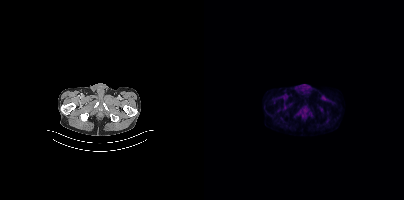
Negative for PSMA-avid disease on this slice. Two-panel axial: CT | PSMA PET, 18F-PSMA tracer. Acquired on Siemens Biograph mCT Flow 20.